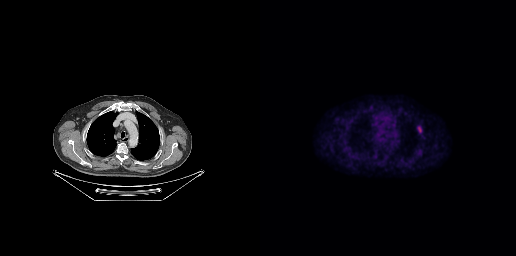
{"modality":"PSMA PET/CT","view":"axial","tracer":"18F","image_size":[516,256],"boxes_on":"pet_panel","coord_format":"x0,y0,x1,y1","lesion_bboxes":[[417,126,422,133]]}